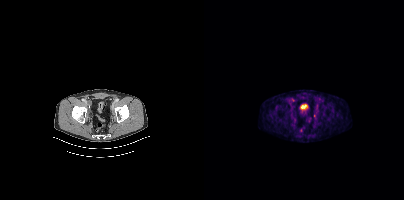
modality: PSMA PET/CT | tracer: 18F-PSMA | view: axial
Coordinates are pixels of the whole 404×200 image, on the PET (right) panel. Small PSMA-avid foci (2 to 4 PET voxels across) near (center x, center y): (292, 99); (315, 115).